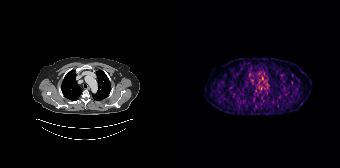
No tumor lesions annotated on this slice.